Paired axial CT (left) and PSMA PET (right), 68Ga tracer. Slice position z = -282 mm.
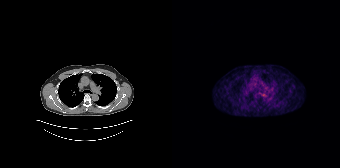
No tumor lesions annotated on this slice.